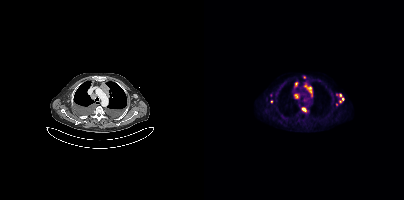
Coordinates are pixels of the whole 404×200 image, on the PET (right) panel. PSMA-avid tumor lesion bounding boxes (partial; 1 more focus not listed):
| # | x0 | y0 | x1 | y1 |
|---|---|---|---|---|
| 1 | 304 | 85 | 312 | 96 |
| 2 | 301 | 107 | 306 | 111 |
| 3 | 336 | 93 | 341 | 97 |
| 4 | 294 | 94 | 298 | 98 |
| 5 | 295 | 82 | 297 | 86 |
| 6 | 340 | 98 | 344 | 102 |
Small PSMA-avid foci (2 to 4 PET voxels across) near (center x, center y): (271, 101); (304, 77).
Paired axial CT (left) and PSMA PET (right), [18F]PSMA-1007 tracer. Acquired on Siemens Biograph mCT Flow 20. PET matrix 200×200, 4.1 mm in-plane voxel size.